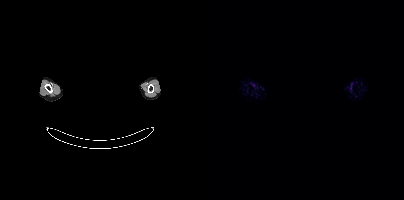
{"image_size":[404,200],"boxes_on":"pet_panel","coord_format":"x0,y0,x1,y1","psma_avid_lesions":false,"modality":"PSMA PET/CT","view":"axial","tracer":"18F","de-identification":"head region blacked out before release"}